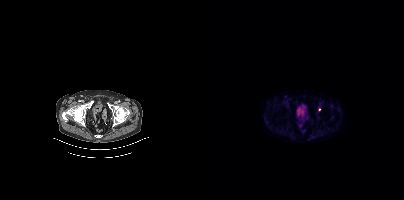
{"image_size":[404,200],"boxes_on":"pet_panel","coord_format":"x0,y0,x1,y1","partial":true,"lesion_bboxes":[],"small_foci_centers":[[285,96]],"modality":"PSMA PET/CT","view":"axial","tracer":"[18F]PSMA-1007"}